Paired axial CT (left) and PSMA PET (right), [68Ga]Ga-PSMA-11 tracer. Acquired on Siemens Biograph mCT Flow 20. PET matrix 200×200, 4.1 mm in-plane voxel size.
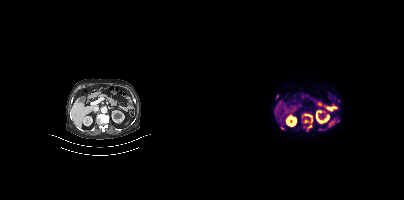
Coordinates are pixels of the whole 404×200 image, on the PET (right) panel. PSMA-avid tumor lesion bounding boxes (partial; 2 more foci not listed):
| # | x0 | y0 | x1 | y1 |
|---|---|---|---|---|
| 1 | 302 | 113 | 312 | 122 |
| 2 | 304 | 125 | 311 | 130 |
| 3 | 276 | 95 | 278 | 99 |
Small PSMA-avid foci (2 to 4 PET voxels across) near (center x, center y): (305, 121); (282, 128).